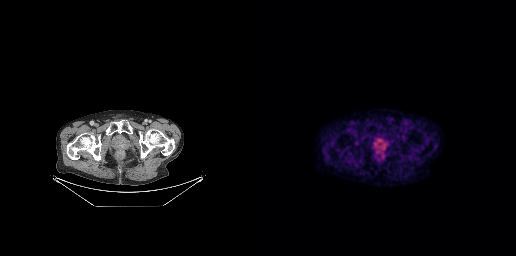
No tumor lesions annotated on this slice. Left: CT. Right: PSMA PET, same axial level, [18F]PSMA-1007 tracer. PET matrix 256×256, 2.7 mm in-plane voxel size.